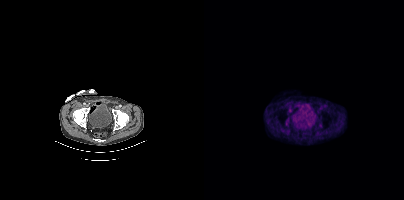
modality: PSMA PET/CT | tracer: 18F-PSMA | view: axial | PET matrix: 200×200
This slice has no annotated PSMA-avid lesion.